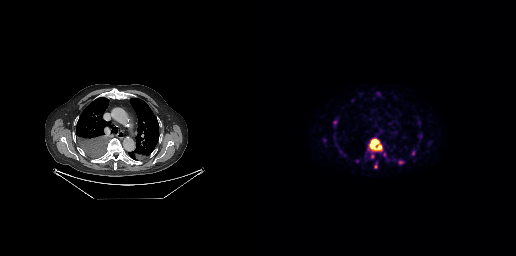
Coordinates are pixels of the whole 516×256 image, on the PET (right) panel. (showing 6 of 8 foci) PSMA-avid tumor lesion bounding box (x0,y0,x1,y1): [368,138,382,151]. Small PSMA-avid foci (2 to 4 PET voxels across) near (center x, center y): (400, 162) (372, 156) (335, 122) (376, 166) (384, 154). Paired axial CT (left) and PSMA PET (right), 18F tracer. Slice position z = -242 mm.